- Paired axial CT (left) and PSMA PET (right), 18F tracer
- acquired on Siemens Biograph mCT Flow 20
- slice 128 of 448
- PET matrix 200×200, 4.1 mm in-plane voxel size
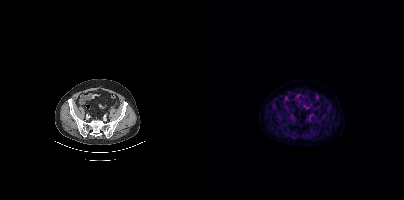
Findings: No PSMA-avid tumor lesions on this slice.